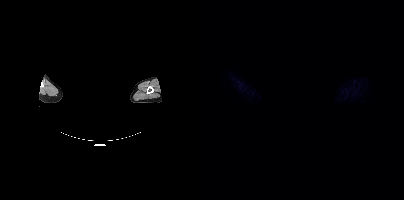
Two-panel axial: CT | PSMA PET, 18F tracer. PET matrix 200×200, 4.1 mm in-plane voxel size. A rectangular block over the head has been blanked out for de-identification. This slice has no annotated PSMA-avid lesion.